modality: PSMA PET/CT | tracer: 18F-PSMA | view: axial | PET matrix: 200×200
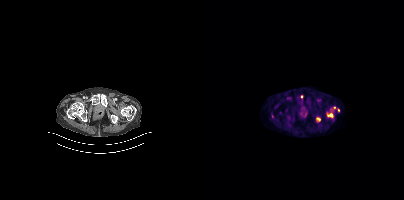
Coordinates are pixels of the whole 404×200 image, on the PET (right) panel. Small PSMA-avid foci (2 to 4 PET voxels across) near (center x, center y): (272, 116) (334, 107).